- Left: CT. Right: PSMA PET, same axial level, 18F tracer
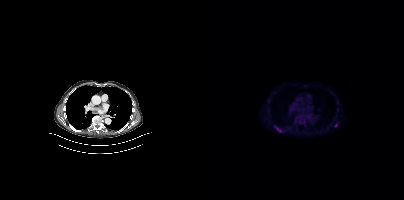
Findings: Coordinates are pixels of the whole 404×200 image, on the PET (right) panel. PSMA-avid tumor lesion bounding boxes (x0, y0)-(x1, y1): (275, 126)-(281, 131) / (335, 123)-(337, 127).